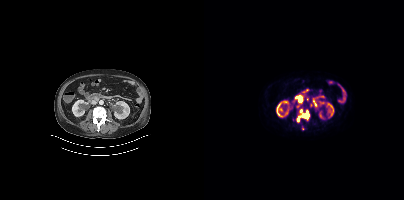
{"image_size":[404,200],"boxes_on":"pet_panel","coord_format":"x0,y0,x1,y1","partial":true,"lesion_bboxes":[[297,110,309,122],[299,98,302,102]],"small_foci_centers":[[297,106]],"modality":"PSMA PET/CT","view":"axial","tracer":"[18F]PSMA-1007"}